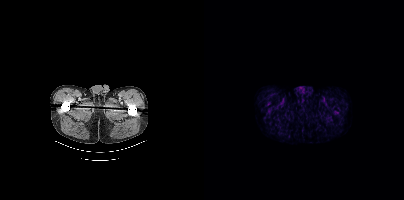
Negative for PSMA-avid disease on this slice.